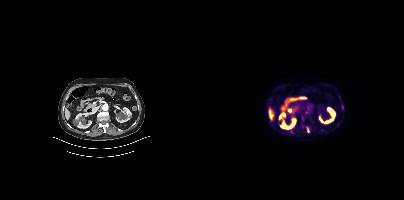
Coordinates are pixels of the whole 404×200 image, on the PET (right) panel. (showing 3 of 4 foci) PSMA-avid tumor lesion bounding box (x0,y0,x1,y1): [306,127,309,132]. Small PSMA-avid foci (2 to 4 PET voxels across) near (center x, center y): (291, 132), (342, 107).